Two-panel axial: CT | PSMA PET, [18F]PSMA-1007 tracer. Acquired on GE Discovery 690. Slice 144 of 263.
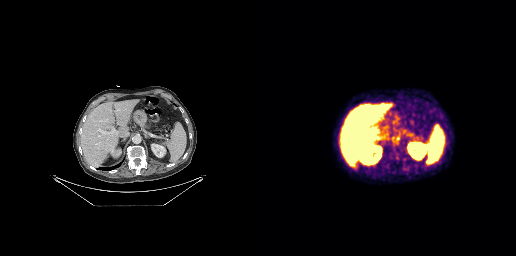
No PSMA-avid tumor lesions on this slice.